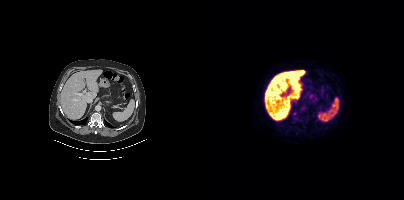
modality: PSMA PET/CT | tracer: 18F-PSMA | view: axial
This slice has no annotated PSMA-avid lesion.